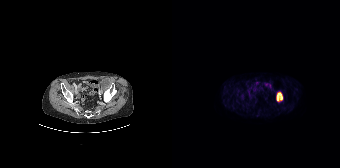
Technique: Paired axial CT (left) and PSMA PET (right), 18F tracer. slice position z = -1148 mm.
Findings: Coordinates are pixels of the whole 340×168 image, on the PET (right) panel. PSMA-avid tumor lesion bounding box (x0, y0)-(x1, y1): (276, 91)-(283, 101).